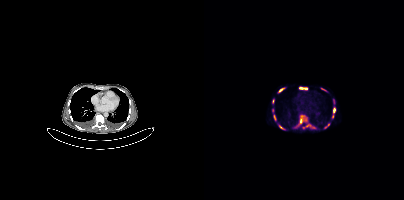
Coordinates are pixels of the whole 404×200 image, on the PET (right) panel. (showing 11 of 15 foci) PSMA-avid tumor lesion bounding boxes (x0, y0)-(x1, y1): (332, 107)-(335, 118) / (300, 115)-(303, 123) / (299, 87)-(307, 89) / (279, 88)-(283, 91) / (280, 126)-(284, 129) / (321, 88)-(325, 90) / (274, 115)-(275, 119). Small PSMA-avid foci (2 to 4 PET voxels across) near (center x, center y): (272, 110) / (307, 125) / (313, 127) / (325, 127).